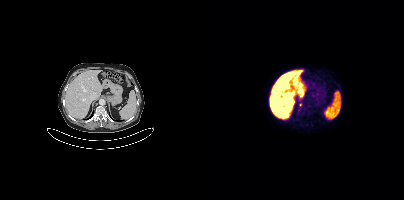
modality: PSMA PET/CT | tracer: 18F | view: axial | PET matrix: 200×200
Coordinates are pixels of the whole 404×200 image, on the PET (right) panel. Small PSMA-avid foci (2 to 4 PET voxels across) near (center x, center y): (309, 105) (298, 110) (300, 104).